modality: PSMA PET/CT | tracer: 18F-PSMA | view: axial | PET matrix: 200×200
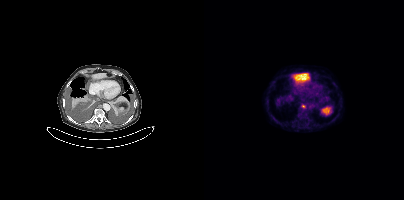
Coordinates are pixels of the whole 404×200 image, on the PET (right) panel. Small PSMA-avid focus (2 to 4 PET voxels across) near (center x, center y): (303, 106).